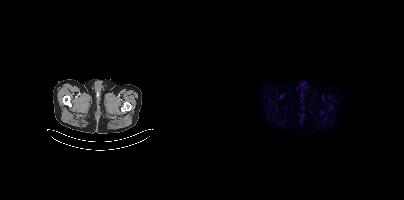
No tumor lesions annotated on this slice.